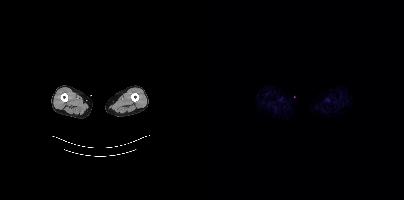
Left: CT. Right: PSMA PET, same axial level, 18F tracer. Acquired on Siemens Biograph mCT Flow 20. PET matrix 200×200, 4.1 mm in-plane voxel size. Negative for PSMA-avid disease on this slice.